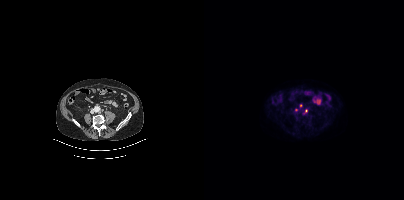
{"modality":"PSMA PET/CT","view":"axial","tracer":"[18F]PSMA-1007","image_size":[404,200],"boxes_on":"pet_panel","coord_format":"x0,y0,x1,y1","lesion_bboxes":[],"small_foci_centers":[[306,110]]}